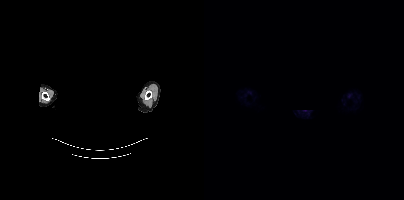
Technique: Paired axial CT (left) and PSMA PET (right), 68Ga tracer. acquired on Siemens Biograph mCT Flow 20. PET matrix 200×200, 4.1 mm in-plane voxel size.
Note: Face de-identified by blanking a block of the head.
Findings: No PSMA-avid tumor lesions on this slice.